Left: CT. Right: PSMA PET, same axial level, [18F]PSMA-1007 tracer. Acquired on Siemens Biograph mCT Flow 20. PET matrix 200×200, 4.1 mm in-plane voxel size.
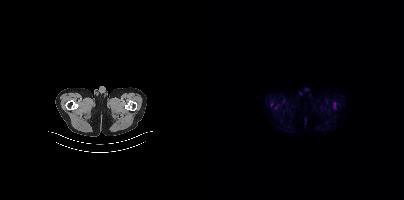
No tumor lesions annotated on this slice.